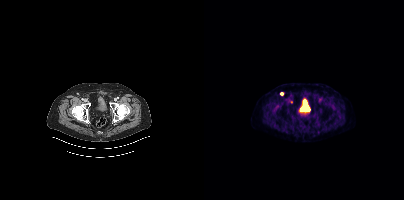
Paired axial CT (left) and PSMA PET (right), [18F]PSMA-1007 tracer. Slice 81 of 438. Coordinates are pixels of the whole 404×200 image, on the PET (right) panel. Small PSMA-avid focus (2 to 4 PET voxels across) near (center x, center y): (281, 93).